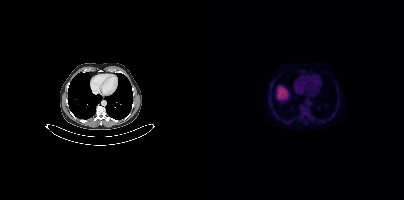
Negative for PSMA-avid disease on this slice.